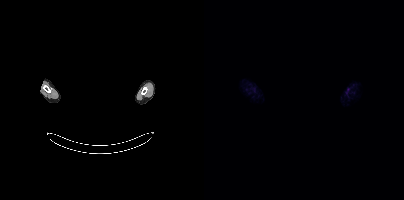
The face region was removed for patient privacy by blanking a rectangle over the head.
No PSMA-avid tumor lesions on this slice.